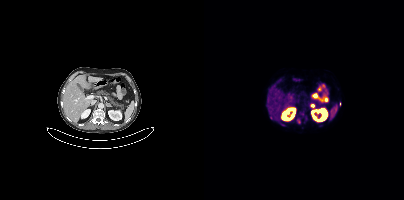
modality: PSMA PET/CT | tracer: [68Ga]Ga-PSMA-11 | view: axial
Coordinates are pixels of the whole 404×200 image, on the PET (right) panel. (showing 3 of 5 foci) PSMA-avid tumor lesion bounding box (x1, y1, x2, y2): x1=297 y1=119 x2=300 y2=123. Small PSMA-avid foci (2 to 4 PET voxels across) near (center x, center y): (271, 117); (305, 119).